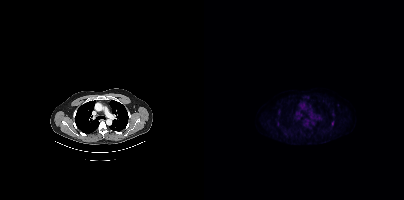
modality: PSMA PET/CT | tracer: 18F-PSMA | view: axial
This slice has no annotated PSMA-avid lesion.